Paired axial CT (left) and PSMA PET (right), 68Ga tracer. Slice 57 of 263.
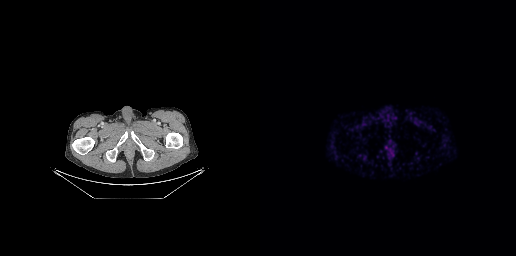
No PSMA-avid tumor lesions on this slice.